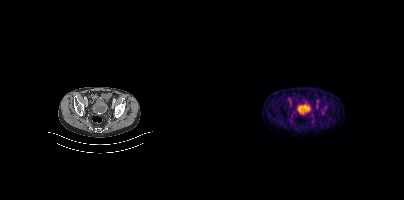
No tumor lesions annotated on this slice.